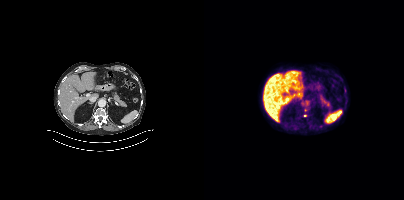
Findings: Coordinates are pixels of the whole 404×200 image, on the PET (right) panel. (showing 1 of 2 foci) Small PSMA-avid focus (2 to 4 PET voxels across) near (center x, center y): (305, 115).
- Left: CT. Right: PSMA PET, same axial level, 18F-PSMA tracer
- slice 227 of 429